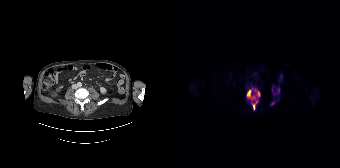
modality: PSMA PET/CT | tracer: 18F-PSMA | view: axial
Coordinates are pixels of the whole 340×168 image, on the PET (right) panel. (showing 2 of 3 foci) PSMA-avid tumor lesion bounding boxes (x0,y0,x1,y1): [247,89,257,109], [254,89,260,97].